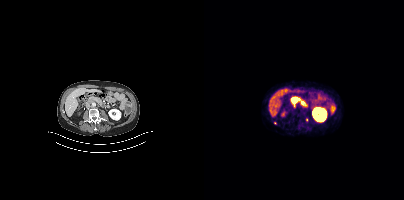
- Two-panel axial: CT | PSMA PET, 68Ga-PSMA tracer
- slice position z = -1238 mm
- PET matrix 200×200, 4.1 mm in-plane voxel size
Findings: Coordinates are pixels of the whole 404×200 image, on the PET (right) panel. PSMA-avid tumor lesion bounding box (x1, y1, x2, y2): x1=291 y1=100 x2=297 y2=104. Small PSMA-avid foci (2 to 4 PET voxels across) near (center x, center y): (306, 120); (274, 122).